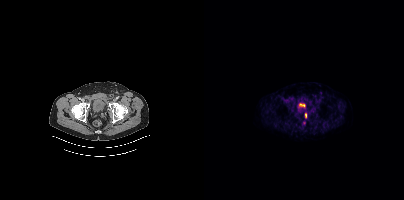
Technique: Paired axial CT (left) and PSMA PET (right), 18F-PSMA tracer. acquired on Siemens Biograph mCT Flow 20.
Findings: Coordinates are pixels of the whole 404×200 image, on the PET (right) panel. PSMA-avid tumor lesion bounding box (x0,y0,x1,y1): [305,113,306,117]. Small PSMA-avid focus (2 to 4 PET voxels across) near (center x, center y): (304, 122).